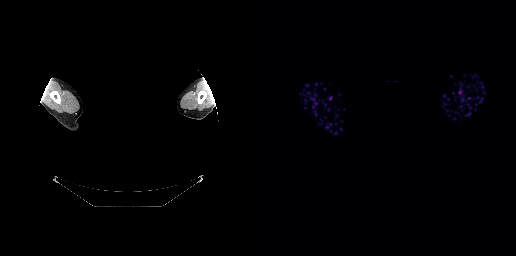
Technique: Paired axial CT (left) and PSMA PET (right), [68Ga]Ga-PSMA-11 tracer. slice position z = -236 mm.
Note: Facial anatomy redacted by setting a rectangular region of the head to black.
Findings: No PSMA-avid tumor lesions on this slice.